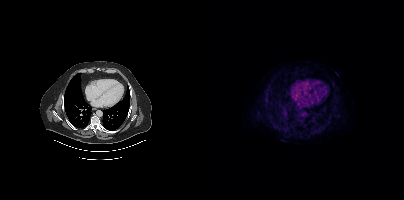
This slice has no annotated PSMA-avid lesion.